Any black rectangle here is a de-identification mask. Left: CT. Right: PSMA PET, same axial level, 18F tracer.
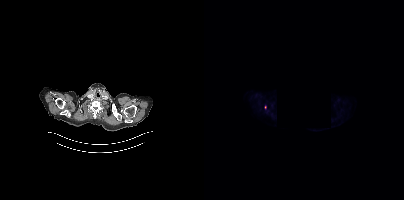
Coordinates are pixels of the whole 404×200 image, on the PET (right) panel. Small PSMA-avid focus (2 to 4 PET voxels across) near (center x, center y): (265, 107).